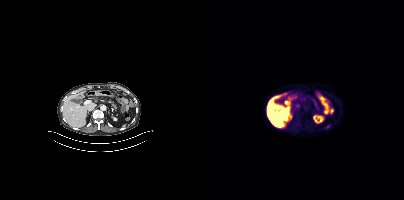
Paired axial CT (left) and PSMA PET (right), 18F-PSMA tracer. PET matrix 200×200, 4.1 mm in-plane voxel size. No tumor lesions annotated on this slice.